- Paired axial CT (left) and PSMA PET (right), [18F]PSMA-1007 tracer
- PET matrix 200×200, 4.1 mm in-plane voxel size
- a rectangular block over the head has been blanked out for de-identification
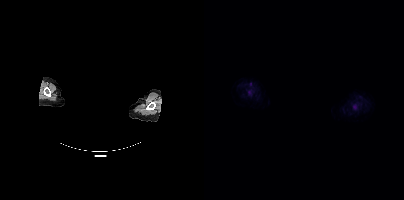
Findings: Negative for PSMA-avid disease on this slice.